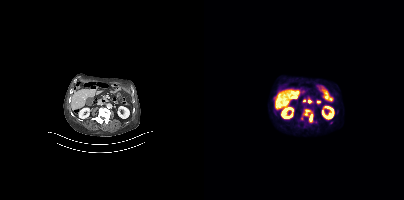
Two-panel axial: CT | PSMA PET, 18F-PSMA tracer. Acquired on Siemens Biograph mCT Flow 20. Slice 149 of 373. PET matrix 200×200, 4.1 mm in-plane voxel size.
Coordinates are pixels of the whole 404×200 image, on the PET (right) panel. PSMA-avid tumor lesion bounding boxes:
| # | x0 | y0 | x1 | y1 |
|---|---|---|---|---|
| 1 | 303 | 109 | 313 | 122 |
| 2 | 274 | 109 | 277 | 114 |
Small PSMA-avid focus (2 to 4 PET voxels across) near (center x, center y): (301, 118).